An anonymization step blacked out a rectangle over the head in this scan.
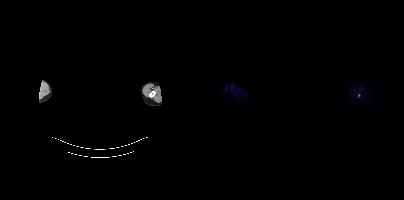
Coordinates are pixels of the whole 404×200 image, on the PET (right) panel. Small PSMA-avid focus (2 to 4 PET voxels across) near (center x, center y): (358, 95).